Technique: Two-panel axial: CT | PSMA PET, 18F-PSMA tracer. slice position z = -1038 mm.
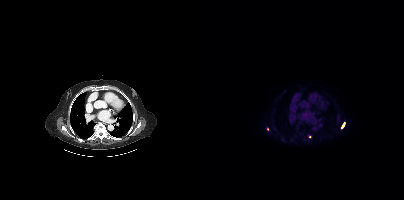
Findings: Coordinates are pixels of the whole 404×200 image, on the PET (right) panel. PSMA-avid tumor lesion bounding box (x0, y0)-(x1, y1): (341, 122)-(345, 128). Small PSMA-avid foci (2 to 4 PET voxels across) near (center x, center y): (309, 136); (267, 129).